Technique: Two-panel axial: CT | PSMA PET, [68Ga]Ga-PSMA-11 tracer.
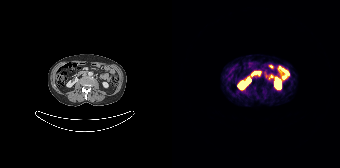
Findings: This slice has no annotated PSMA-avid lesion.